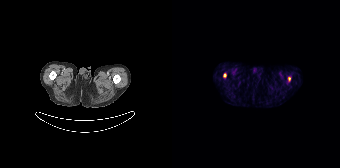
{"modality":"PSMA PET/CT","view":"axial","tracer":"[68Ga]Ga-PSMA-11","image_size":[340,168],"boxes_on":"pet_panel","coord_format":"x0,y0,x1,y1","lesion_bboxes":[],"small_foci_centers":[[225,75],[289,78]]}